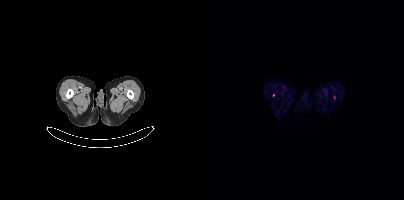
{"modality":"PSMA PET/CT","view":"axial","tracer":"18F-PSMA","image_size":[404,200],"boxes_on":"pet_panel","coord_format":"x0,y0,x1,y1","lesion_bboxes":[],"small_foci_centers":[[273,95]]}